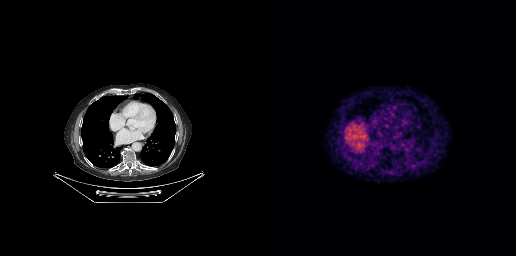
modality: PSMA PET/CT | tracer: 68Ga | view: axial
No tumor lesions annotated on this slice.